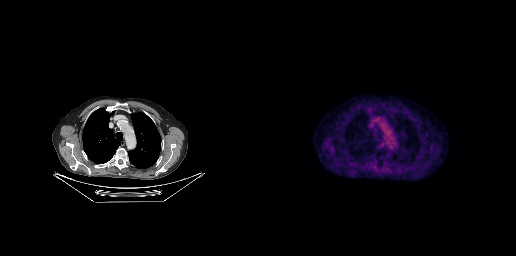
Technique: Paired axial CT (left) and PSMA PET (right), [18F]PSMA-1007 tracer.
Findings: No tumor lesions annotated on this slice.